modality: PSMA PET/CT | tracer: [18F]PSMA-1007 | view: axial
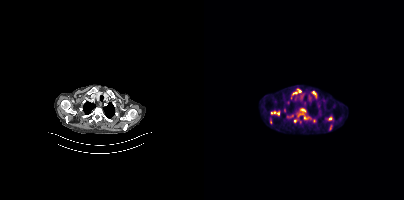
Coordinates are pixels of the whole 404×200 image, on the PET (right) panel. (showing 9 of 10 foci) PSMA-avid tumor lesion bounding boxes (x0, y0)-(x1, y1): (297, 108)-(310, 119) | (271, 111)-(279, 115) | (269, 118)-(272, 124) | (312, 91)-(316, 96) | (329, 125)-(331, 130). Small PSMA-avid foci (2 to 4 PET voxels across) near (center x, center y): (295, 120) | (313, 121) | (295, 92) | (292, 115).